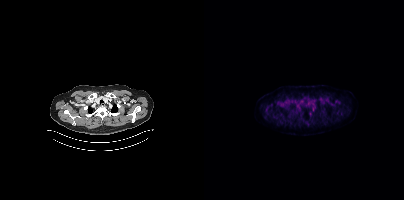
Coordinates are pixels of the whole 404×200 image, on the PET (right) panel. Small PSMA-avid focus (2 to 4 PET voxels across) near (center x, center y): (310, 113).
modality: PSMA PET/CT | tracer: [18F]PSMA-1007 | view: axial